Left: CT. Right: PSMA PET, same axial level, 18F-PSMA tracer. Acquired on Siemens Biograph mCT Flow 20. Slice position z = -1456 mm. PET matrix 200×200, 4.1 mm in-plane voxel size.
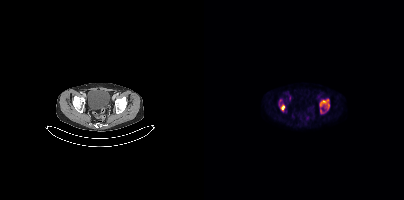
Coordinates are pixels of the whole 404×200 image, on the PET (right) panel. PSMA-avid tumor lesion bounding boxes (partial; 1 more focus not listed):
| # | x0 | y0 | x1 | y1 |
|---|---|---|---|---|
| 1 | 319 | 99 | 329 | 113 |
| 2 | 279 | 99 | 285 | 111 |